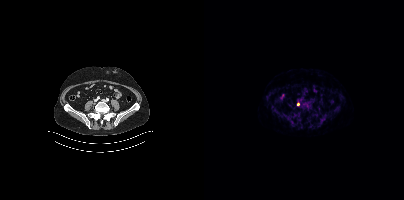
{"modality":"PSMA PET/CT","view":"axial","tracer":"[18F]PSMA-1007","image_size":[404,200],"boxes_on":"pet_panel","coord_format":"x0,y0,x1,y1","lesion_bboxes":[],"small_foci_centers":[[298,103]]}